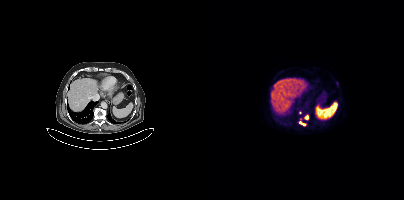
Coordinates are pixels of the whole 404×200 image, on the PET (right) panel. (showing 3 of 4 foci) Small PSMA-avid foci (2 to 4 PET voxels across) near (center x, center y): (306, 117), (304, 124), (300, 122).